modality: PSMA PET/CT | tracer: 68Ga-PSMA | view: axial | PET matrix: 200×200
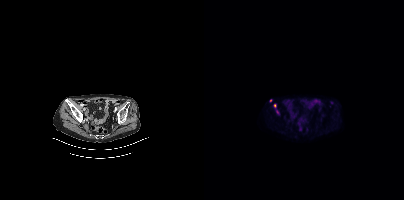
Coordinates are pixels of the whole 404×200 image, on the PET (right) panel. Small PSMA-avid foci (2 to 4 PET voxels across) near (center x, center y): (275, 105) (270, 100).